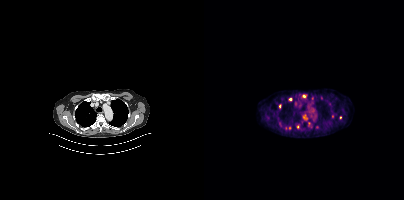
Paired axial CT (left) and PSMA PET (right), 18F-PSMA tracer. Slice 314 of 407. PET matrix 200×200, 4.1 mm in-plane voxel size. Coordinates are pixels of the whole 404×200 image, on the PET (right) panel. (showing 7 of 8 foci) Small PSMA-avid foci (2 to 4 PET voxels across) near (center x, center y): (304, 96); (290, 99); (297, 127); (317, 127); (279, 106); (340, 117); (289, 127).